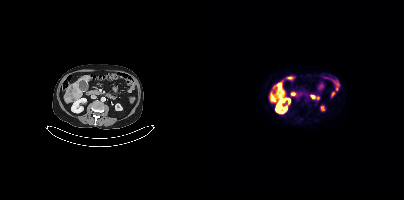
{"image_size":[404,200],"boxes_on":"pet_panel","coord_format":"x0,y0,x1,y1","lesion_bboxes":[[277,83,281,87]],"modality":"PSMA PET/CT","view":"axial","tracer":"18F-PSMA"}